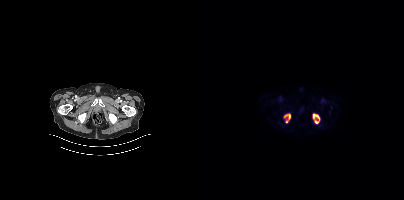
Coordinates are pixels of the whole 404×200 image, on the PET (right) panel. PSMA-avid tumor lesion bounding boxes (x0,y0,x1,y1): [313,114,319,123]; [284,114,290,122].